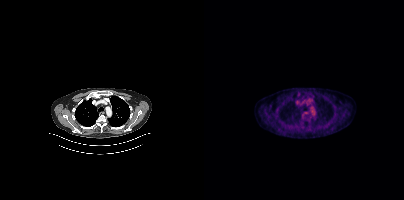
Negative for PSMA-avid disease on this slice.